Technique: Two-panel axial: CT | PSMA PET, [18F]PSMA-1007 tracer. acquired on Siemens Biograph mCT Flow 20. PET matrix 200×200, 4.1 mm in-plane voxel size.
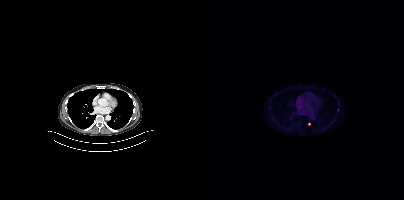
Findings: Coordinates are pixels of the whole 404×200 image, on the PET (right) panel. Small PSMA-avid focus (2 to 4 PET voxels across) near (center x, center y): (309, 123).